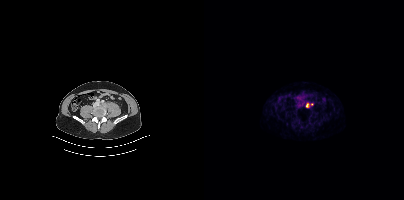
Coordinates are pixels of the whole 404×200 image, on the PET (right) panel. PSMA-avid tumor lesion bounding box (x0,y0,x1,y1): [306,103,309,107]. Small PSMA-avid focus (2 to 4 PET voxels across) near (center x, center y): (312, 104).